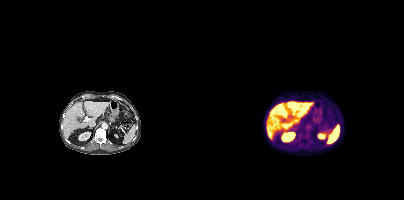
Left: CT. Right: PSMA PET, same axial level, [18F]PSMA-1007 tracer. Slice 209 of 389.
Coordinates are pixels of the whole 404×200 image, on the PET (right) panel. PSMA-avid tumor lesion bounding boxes:
| # | x0 | y0 | x1 | y1 |
|---|---|---|---|---|
| 1 | 303 | 136 | 308 | 138 |